Two-panel axial: CT | PSMA PET, [18F]PSMA-1007 tracer. Acquired on Siemens Biograph mCT Flow 20.
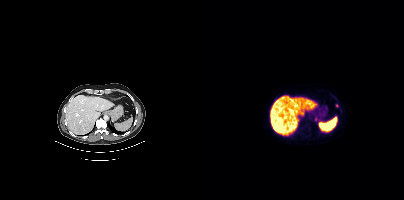
Coordinates are pixels of the whole 404×200 image, on the PET (right) panel. Small PSMA-avid foci (2 to 4 PET voxels across) near (center x, center y): (316, 118) | (336, 105).